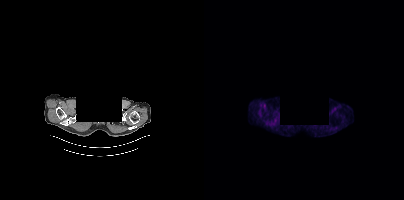
Findings: No PSMA-avid tumor lesions on this slice.
- Paired axial CT (left) and PSMA PET (right), [18F]PSMA-1007 tracer
- PET matrix 200×200, 4.1 mm in-plane voxel size
- a rectangle over the head was blacked out to remove identifiable facial features